Paired axial CT (left) and PSMA PET (right), 18F-PSMA tracer. Acquired on Siemens Biograph mCT Flow 20. Slice 320 of 411.
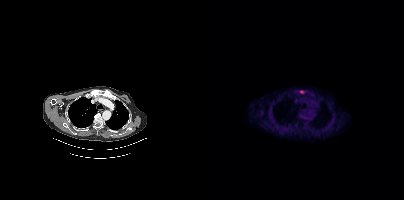
Coordinates are pixels of the whole 404×200 image, on the PET (right) panel. Small PSMA-avid focus (2 to 4 PET voxels across) near (center x, center y): (301, 91).